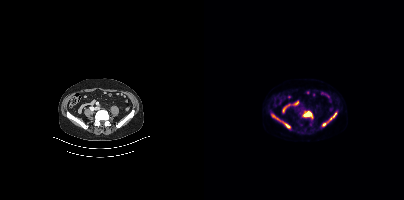
Coordinates are pixels of the whole 404×200 image, on the PET (right) panel. PSMA-avid tumor lesion bounding boxes (x1, y1, x2, y2): x1=303 y1=111 x2=312 y2=118; x1=272 y1=114 x2=290 y2=128; x1=322 y1=112 x2=336 y2=126.